Technique: Paired axial CT (left) and PSMA PET (right), 18F-PSMA tracer. acquired on Siemens Biograph mCT Flow 20.
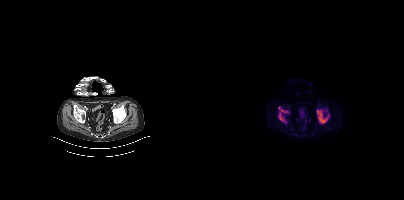
Findings: Coordinates are pixels of the whole 404×200 image, on the PET (right) panel. PSMA-avid tumor lesion bounding boxes (x0, y0)-(x1, y1): (316, 109)-(329, 123); (278, 107)-(289, 123). Small PSMA-avid focus (2 to 4 PET voxels across) near (center x, center y): (326, 110).